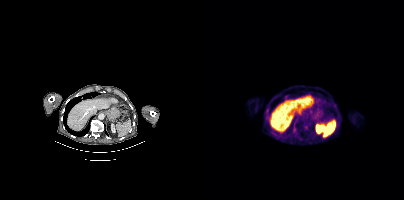
{"modality":"PSMA PET/CT","view":"axial","tracer":"18F","image_size":[404,200],"boxes_on":"pet_panel","coord_format":"x0,y0,x1,y1","lesion_bboxes":[[298,137,302,140]]}